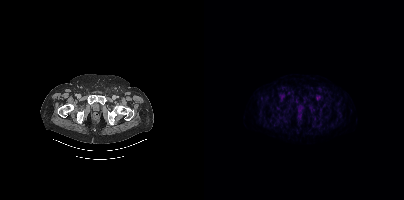
No tumor lesions annotated on this slice.